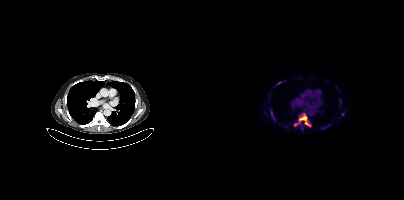
Findings: Coordinates are pixels of the whole 404×200 image, on the PET (right) panel. (showing 5 of 7 foci) PSMA-avid tumor lesion bounding boxes (x0, y0)-(x1, y1): (294, 113)-(310, 126) / (322, 124)-(330, 129) / (271, 111)-(274, 118). Small PSMA-avid foci (2 to 4 PET voxels across) near (center x, center y): (278, 83) / (342, 114).
- Paired axial CT (left) and PSMA PET (right), 18F-PSMA tracer
- slice 289 of 429